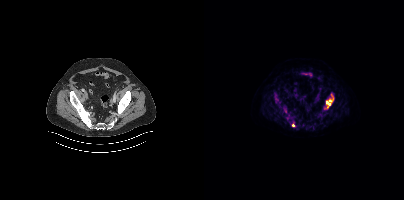
Coordinates are pixels of the whole 404×200 image, on the PET (right) panel. PSMA-avid tumor lesion bounding boxes:
| # | x0 | y0 | x1 | y1 |
|---|---|---|---|---|
| 1 | 326 | 94 | 333 | 108 |
Small PSMA-avid focus (2 to 4 PET voxels across) near (center x, center y): (293, 125).
Left: CT. Right: PSMA PET, same axial level, 18F-PSMA tracer. PET matrix 200×200, 4.1 mm in-plane voxel size.